- Paired axial CT (left) and PSMA PET (right), [18F]PSMA-1007 tracer
- acquired on Siemens Biograph mCT Flow 20
- slice position z = -1492 mm
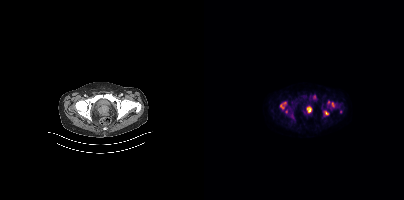
Findings: Coordinates are pixels of the whole 404×200 image, on the PET (right) panel. (showing 6 of 7 foci) PSMA-avid tumor lesion bounding boxes (x0, y0)-(x1, y1): (280, 102)-(286, 110) / (307, 106)-(311, 112) / (324, 111)-(328, 115) / (332, 102)-(334, 106). Small PSMA-avid foci (2 to 4 PET voxels across) near (center x, center y): (286, 110) / (328, 102).